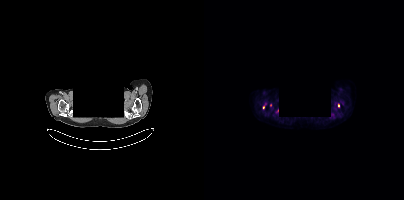
{"modality":"PSMA PET/CT","view":"axial","tracer":"18F","image_size":[404,200],"boxes_on":"pet_panel","coord_format":"x0,y0,x1,y1","deidentification":"facial region redacted","lesion_bboxes":[],"small_foci_centers":[[338,105],[263,107],[270,105],[277,110]]}